modality: PSMA PET/CT | tracer: 18F | view: axial | PET matrix: 200×200
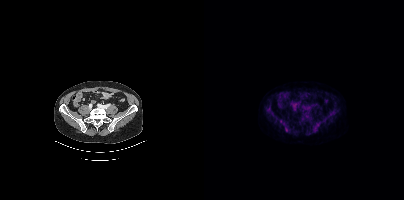
Negative for PSMA-avid disease on this slice.